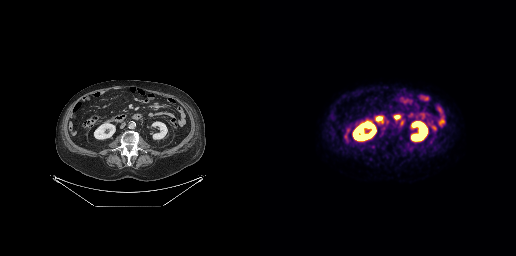
{"image_size":[516,256],"boxes_on":"pet_panel","coord_format":"x0,y0,x1,y1","lesion_bboxes":[[381,125,387,133]],"modality":"PSMA PET/CT","view":"axial","tracer":"18F-PSMA"}